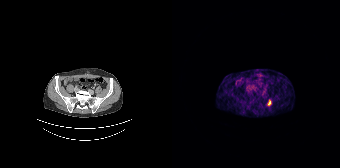
Left: CT. Right: PSMA PET, same axial level, 68Ga tracer. PET matrix 168×168, 4.1 mm in-plane voxel size.
Coordinates are pixels of the whole 340×168 image, on the PET (right) panel. PSMA-avid tumor lesion bounding boxes:
| # | x0 | y0 | x1 | y1 |
|---|---|---|---|---|
| 1 | 268 | 100 | 271 | 105 |